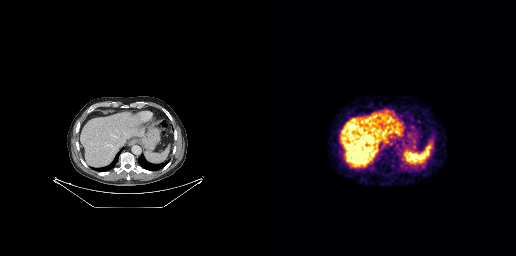
- Paired axial CT (left) and PSMA PET (right), 68Ga tracer
- acquired on GE Discovery 690
Findings: No tumor lesions annotated on this slice.